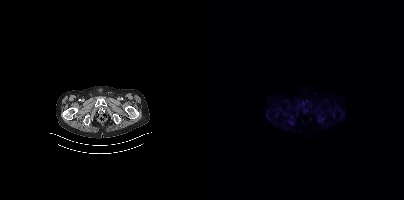
modality: PSMA PET/CT | tracer: [18F]PSMA-1007 | view: axial
No PSMA-avid tumor lesions on this slice.